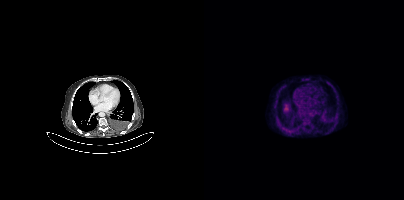
Findings: No PSMA-avid tumor lesions on this slice.
Technique: Two-panel axial: CT | PSMA PET, 18F tracer. slice position z = -1134 mm.